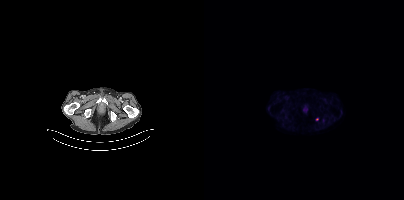
{"modality":"PSMA PET/CT","view":"axial","tracer":"18F","image_size":[404,200],"boxes_on":"pet_panel","coord_format":"x0,y0,x1,y1","partial":true,"lesion_bboxes":[]}